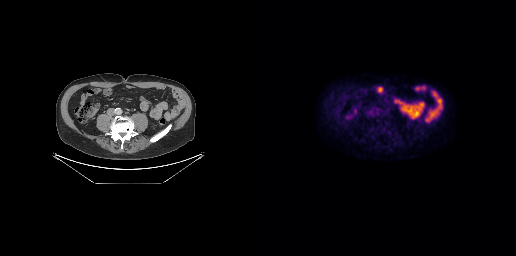
Negative for PSMA-avid disease on this slice. Left: CT. Right: PSMA PET, same axial level, 18F-PSMA tracer. Acquired on GE Discovery 690. Slice 98 of 227.